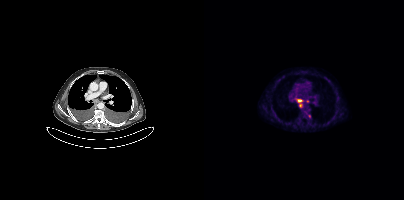
Coordinates are pixels of the whole 404×200 image, on the PET (right) panel. PSMA-avid tumor lesion bounding box (x0, y0)-(x1, y1): (297, 99)-(302, 102). Small PSMA-avid foci (2 to 4 PET voxels across) near (center x, center y): (300, 105) | (307, 101) | (309, 116).